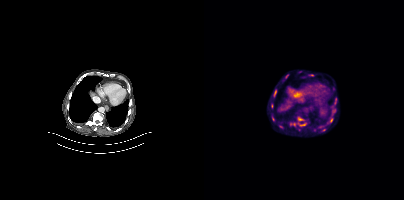
Findings: Coordinates are pixels of the whole 404×200 image, on the PET (right) panel. (showing 3 of 4 foci) PSMA-avid tumor lesion bounding boxes (x0, y0)-(x1, y1): (332, 109)-(335, 114) | (298, 118)-(302, 120) | (300, 124)-(305, 125).
- Two-panel axial: CT | PSMA PET, 18F-PSMA tracer
- acquired on Siemens Biograph mCT Flow 20
- PET matrix 200×200, 4.1 mm in-plane voxel size